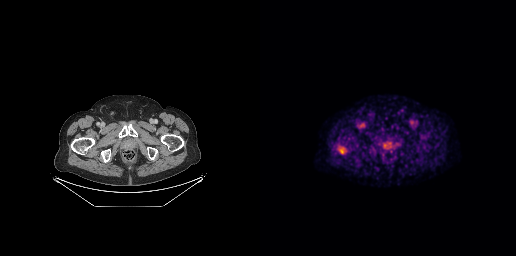
Coordinates are pixels of the whole 516×256 image, on the PET (right) panel. PSMA-avid tumor lesion bounding box (x0, y0)-(x1, y1): (337, 146)-(346, 153).